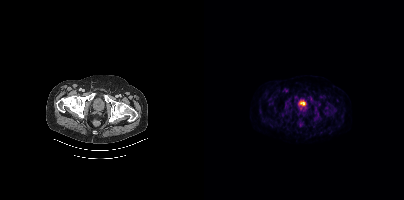
{"modality":"PSMA PET/CT","view":"axial","tracer":"18F-PSMA","image_size":[404,200],"boxes_on":"pet_panel","coord_format":"x0,y0,x1,y1","psma_avid_lesions":false}